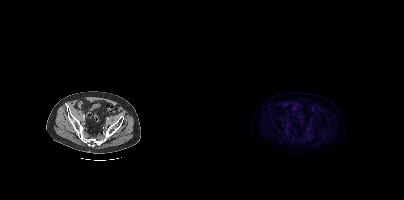
modality: PSMA PET/CT | tracer: 18F-PSMA | view: axial
No tumor lesions annotated on this slice.